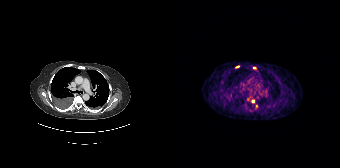
Coordinates are pixels of the whole 340×168 image, on the PET (right) panel. (showing 3 of 4 foci) Small PSMA-avid foci (2 to 4 PET voxels across) near (center x, center y): (253, 101) | (237, 66) | (254, 67).